Technique: Two-panel axial: CT | PSMA PET, [68Ga]Ga-PSMA-11 tracer. slice position z = -947 mm.
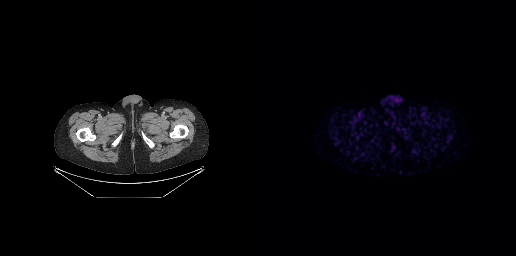
Findings: No tumor lesions annotated on this slice.